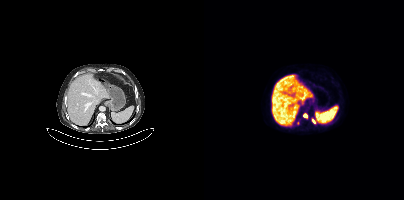
Left: CT. Right: PSMA PET, same axial level, 18F-PSMA tracer. Acquired on Siemens Biograph mCT Flow 20. Coordinates are pixels of the whole 404×200 image, on the PET (right) panel. PSMA-avid tumor lesion bounding box (x0, y0)-(x1, y1): (303, 114)-(307, 117). Small PSMA-avid foci (2 to 4 PET voxels across) near (center x, center y): (313, 120) | (298, 122).